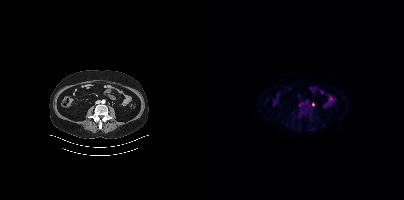
- Left: CT. Right: PSMA PET, same axial level, [18F]PSMA-1007 tracer
- acquired on Siemens Biograph mCT Flow 20
- PET matrix 200×200, 4.1 mm in-plane voxel size
Findings: Coordinates are pixels of the whole 404×200 image, on the PET (right) panel. Small PSMA-avid focus (2 to 4 PET voxels across) near (center x, center y): (313, 104).